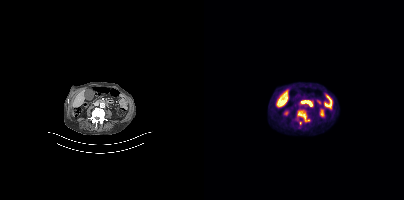
Coordinates are pixels of the whole 404×200 image, on the PET (right) panel. PSMA-avid tumor lesion bounding boxes (partial; 1 more focus not listed):
| # | x0 | y0 | x1 | y1 |
|---|---|---|---|---|
| 1 | 295 | 114 | 309 | 125 |
Two-panel axial: CT | PSMA PET, [18F]PSMA-1007 tracer.